modality: PSMA PET/CT | tracer: [18F]PSMA-1007 | view: axial | PET matrix: 256×256
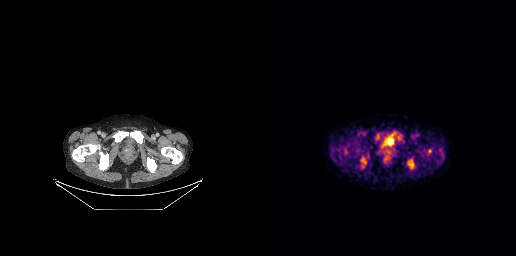
Coordinates are pixels of the whole 516×256 image, on the PET (right) panel. PSMA-avid tumor lesion bounding box (x0, y0)-(x1, y1): (407, 159)-(414, 167). Small PSMA-avid foci (2 to 4 PET voxels across) near (center x, center y): (346, 151); (429, 150).